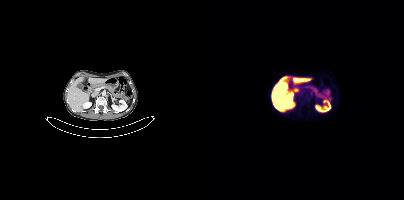
Paired axial CT (left) and PSMA PET (right), [18F]PSMA-1007 tracer. Slice position z = -575 mm. PET matrix 200×200, 4.1 mm in-plane voxel size. No tumor lesions annotated on this slice.